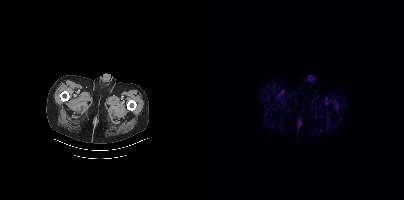
- Paired axial CT (left) and PSMA PET (right), [18F]PSMA-1007 tracer
- slice 39 of 462
Findings: No tumor lesions annotated on this slice.